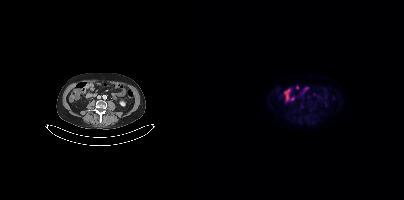
{"modality":"PSMA PET/CT","view":"axial","tracer":"18F","image_size":[404,200],"boxes_on":"pet_panel","coord_format":"x0,y0,x1,y1","psma_avid_lesions":false}